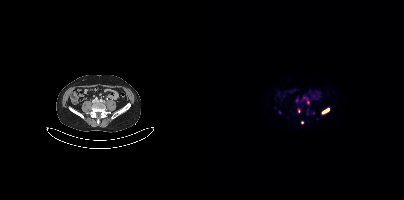
{"modality":"PSMA PET/CT","view":"axial","tracer":"[68Ga]Ga-PSMA-11","image_size":[404,200],"boxes_on":"pet_panel","coord_format":"x0,y0,x1,y1","partial":true,"lesion_bboxes":[[322,108,329,113],[304,97,309,104]],"small_foci_centers":[[299,111],[279,112],[307,109]]}